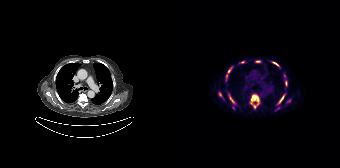
Technique: Left: CT. Right: PSMA PET, same axial level, 18F tracer.
Findings: Coordinates are pixels of the whole 340×168 image, on the PET (right) panel. (showing 9 of 12 foci) PSMA-avid tumor lesion bounding boxes (x0, y0)-(x1, y1): (250, 95)-(259, 108); (277, 94)-(285, 104); (226, 68)-(231, 80); (229, 94)-(235, 103); (272, 62)-(278, 66); (285, 81)-(286, 85). Small PSMA-avid foci (2 to 4 PET voxels across) near (center x, center y): (220, 94); (242, 61); (289, 100).